- Two-panel axial: CT | PSMA PET, 18F-PSMA tracer
- PET matrix 200×200, 4.1 mm in-plane voxel size
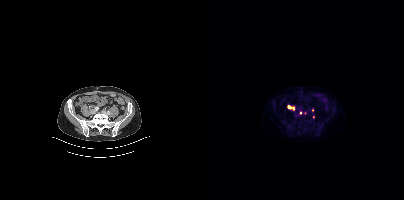
Findings: Coordinates are pixels of the whole 404×200 image, on the PET (right) panel. PSMA-avid tumor lesion bounding box (x0,y0,x1,y1): [287,105,294,110]. Small PSMA-avid foci (2 to 4 PET voxels across) near (center x, center y): (312, 110); (300, 113); (313, 116).